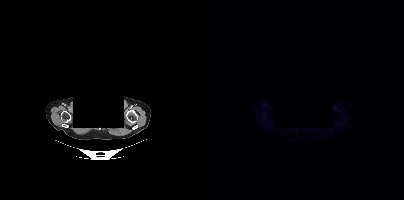
Two-panel axial: CT | PSMA PET, 18F tracer. Acquired on Siemens Biograph mCT Flow 20. Slice 335 of 383. PET matrix 200×200, 4.1 mm in-plane voxel size. Privacy masking over the head, with the pixels inside a rectangle set to black. Negative for PSMA-avid disease on this slice.